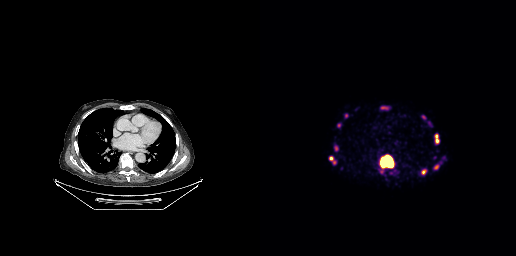
Coordinates are pixels of the whole 516×256 image, on the PET (right) panel. (showing 8 of 10 foci) PSMA-avid tumor lesion bounding boxes (x0, y0)-(x1, y1): (381, 155)-(393, 167) / (435, 133)-(439, 143) / (335, 146)-(337, 150) / (422, 170)-(425, 174) / (422, 115)-(425, 119). Small PSMA-avid foci (2 to 4 PET voxels across) near (center x, center y): (346, 115) / (331, 158) / (382, 170).